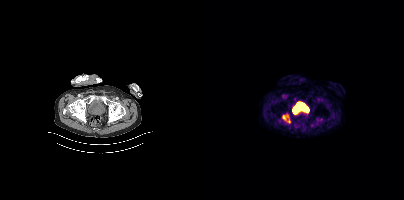
Coordinates are pixels of the whole 404×200 image, on the PET (right) panel. PSMA-avid tumor lesion bounding boxes:
| # | x0 | y0 | x1 | y1 |
|---|---|---|---|---|
| 1 | 282 | 115 | 288 | 120 |
Small PSMA-avid focus (2 to 4 PET voxels across) near (center x, center y): (289, 120).
Paired axial CT (left) and PSMA PET (right), 18F-PSMA tracer.